Two-panel axial: CT | PSMA PET, [68Ga]Ga-PSMA-11 tracer. Acquired on Siemens Biograph mCT Flow 20. PET matrix 200×200, 4.1 mm in-plane voxel size.
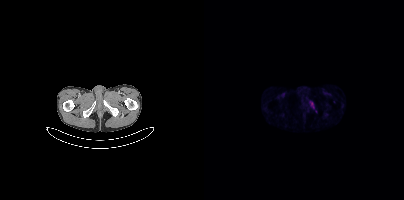
Coordinates are pixels of the whole 404×200 image, on the PET (right) panel. (showing 1 of 2 foci) PSMA-avid tumor lesion bounding box (x0,y0,x1,y1): [310,101,314,108].